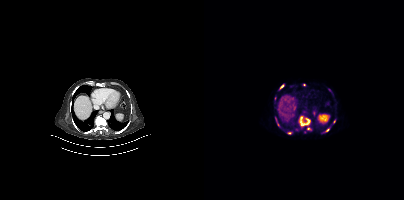
{"image_size":[404,200],"boxes_on":"pet_panel","coord_format":"x0,y0,x1,y1","partial":true,"lesion_bboxes":[[299,116,309,125],[275,117,280,126]],"small_foci_centers":[[289,133],[327,129],[282,85],[334,121],[308,128],[329,89],[275,97]],"modality":"PSMA PET/CT","view":"axial","tracer":"[68Ga]Ga-PSMA-11"}